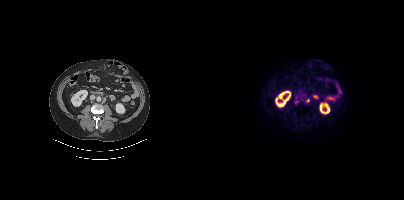
Findings: Coordinates are pixels of the whole 404×200 image, on the PET (right) panel. (showing 3 of 4 foci) PSMA-avid tumor lesion bounding box (x1, y1, x2, y2): x1=305 y1=99 x2=309 y2=102. Small PSMA-avid foci (2 to 4 PET voxels across) near (center x, center y): (299, 96); (297, 102).
Technique: Left: CT. Right: PSMA PET, same axial level, 18F-PSMA tracer. PET matrix 200×200, 4.1 mm in-plane voxel size.